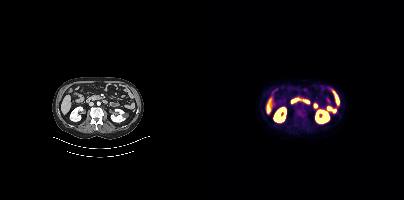
Technique: Two-panel axial: CT | PSMA PET, 18F-PSMA tracer.
Findings: Negative for PSMA-avid disease on this slice.